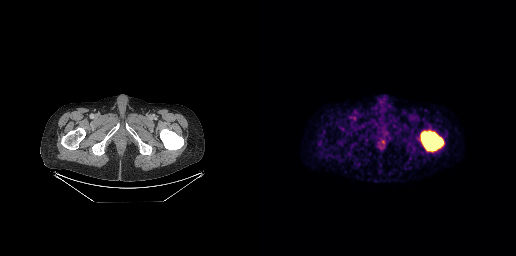
modality: PSMA PET/CT | tracer: 68Ga-PSMA | view: axial
Coordinates are pixels of the whole 516×256 image, on the PET (right) panel. PSMA-avid tumor lesion bounding box (x1, y1, x2, y2): x1=421 y1=131 x2=443 y2=151.